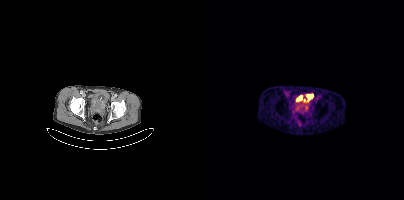
- Two-panel axial: CT | PSMA PET, [68Ga]Ga-PSMA-11 tracer
- acquired on Siemens Biograph mCT Flow 20
- slice position z = -871 mm
- PET matrix 200×200, 4.1 mm in-plane voxel size
Findings: No PSMA-avid tumor lesions on this slice.